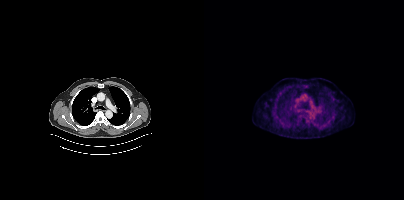
{"modality":"PSMA PET/CT","view":"axial","tracer":"18F-PSMA","image_size":[404,200],"boxes_on":"pet_panel","coord_format":"x0,y0,x1,y1","psma_avid_lesions":false}